modality: PSMA PET/CT | tracer: [18F]PSMA-1007 | view: axial | PET matrix: 256×256
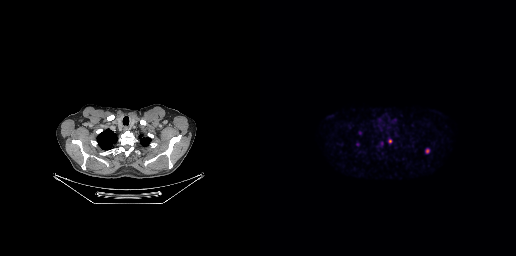
Coordinates are pixels of the whole 516×256 image, on the PET (right) panel. PSMA-avid tumor lesion bounding box (x0,y0,x1,y1): [425,149,429,153]. Small PSMA-avid foci (2 to 4 PET voxels across) near (center x, center y): (390, 140), (357, 144), (359, 132).